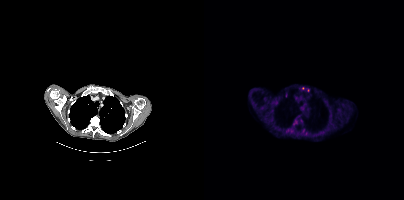
Findings: Coordinates are pixels of the whole 404×200 image, on the PET (right) panel. (showing 1 of 2 foci) Small PSMA-avid focus (2 to 4 PET voxels across) near (center x, center y): (302, 88).
- Two-panel axial: CT | PSMA PET, 18F tracer
- slice position z = -936 mm